Technique: Left: CT. Right: PSMA PET, same axial level, 18F-PSMA tracer. acquired on Siemens Biograph mCT Flow 20. PET matrix 200×200, 4.1 mm in-plane voxel size.
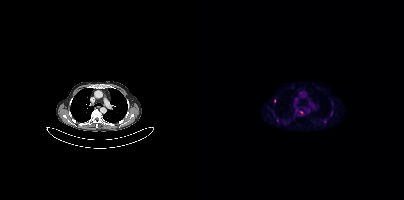
Findings: Coordinates are pixels of the whole 404×200 image, on the PET (right) panel. Small PSMA-avid foci (2 to 4 PET voxels across) near (center x, center y): (274, 100) / (301, 112) / (277, 120).